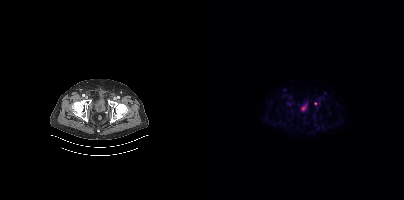
Two-panel axial: CT | PSMA PET, 18F tracer. Acquired on Siemens Biograph mCT Flow 20. Slice position z = -1591 mm. Only PSMA-avid lesion pieces thinner than 2 PET voxels on this slice (not listed).